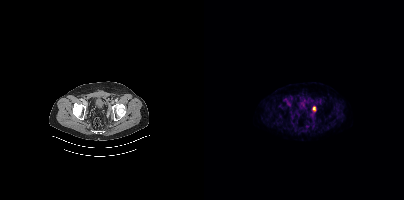
modality: PSMA PET/CT | tracer: 18F-PSMA | view: axial | PET matrix: 200×200
Coordinates are pixels of the whole 404×200 image, on the PET (right) panel. PSMA-avid tumor lesion bounding box (x1, y1, x2, y2): x1=312 y1=106 x2=316 y2=111.